Two-panel axial: CT | PSMA PET, 18F tracer. Slice 371 of 454. PET matrix 200×200, 4.1 mm in-plane voxel size.
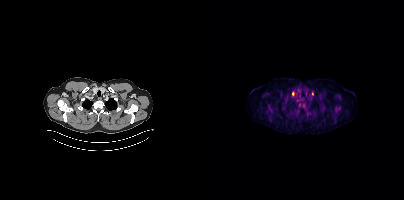
Coordinates are pixels of the whole 404×200 image, on the PET (right) panel. Small PSMA-avid foci (2 to 4 PET voxels across) near (center x, center y): (312, 93) | (292, 93).